Technique: Left: CT. Right: PSMA PET, same axial level, 18F tracer. slice 327 of 385.
Note: The head region is masked for de-identification.
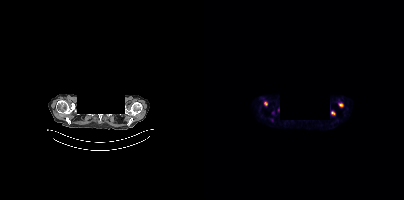
Findings: Coordinates are pixels of the whole 404×200 image, on the PET (right) panel. (showing 3 of 4 foci) PSMA-avid tumor lesion bounding boxes (x0, y0)-(x1, y1): (338, 103)-(343, 107); (331, 111)-(335, 115); (264, 101)-(267, 105).